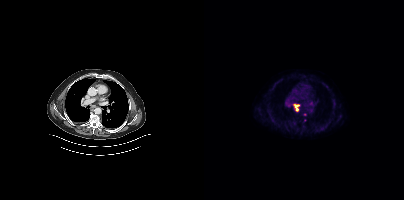
Findings: Coordinates are pixels of the whole 404×200 image, on the PET (right) panel. (showing 1 of 2 foci) PSMA-avid tumor lesion bounding box (x0,y0,x1,y1): [293,104,299,111].
- Paired axial CT (left) and PSMA PET (right), [18F]PSMA-1007 tracer
- acquired on Siemens Biograph mCT Flow 20
- PET matrix 200×200, 4.1 mm in-plane voxel size